Left: CT. Right: PSMA PET, same axial level, [18F]PSMA-1007 tracer. Acquired on Siemens Biograph mCT Flow 20.
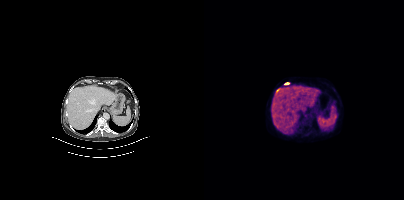
Coordinates are pixels of the whole 404×200 image, on the PET (right) panel. PSMA-avid tumor lesion bounding box (x0, y0)-(x1, y1): (284, 82)-(289, 84).